- de-identified by setting a box covering the face to black before release
- Left: CT. Right: PSMA PET, same axial level, 18F tracer
- acquired on Siemens Biograph mCT Flow 20
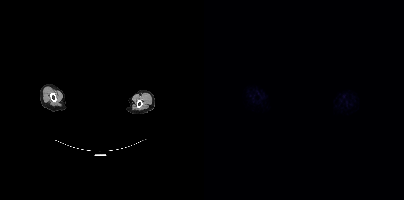
Findings: No tumor lesions annotated on this slice.